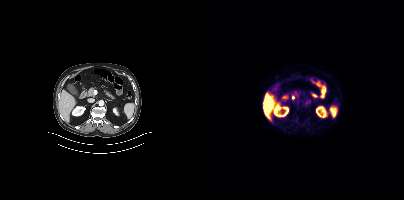
Technique: Paired axial CT (left) and PSMA PET (right), 18F-PSMA tracer. acquired on Siemens Biograph mCT Flow 20. slice 239 of 466.
Findings: No PSMA-avid tumor lesions on this slice.